Technique: Left: CT. Right: PSMA PET, same axial level, 18F-PSMA tracer.
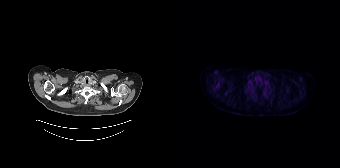
Findings: Coordinates are pixels of the whole 340×168 image, on the PET (right) panel. Small PSMA-avid focus (2 to 4 PET voxels across) near (center x, center y): (217, 84).